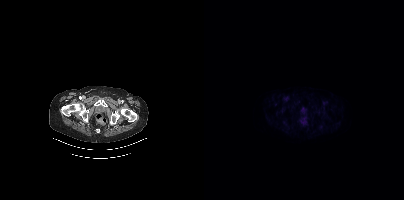
- Paired axial CT (left) and PSMA PET (right), [18F]PSMA-1007 tracer
- PET matrix 200×200, 4.1 mm in-plane voxel size
Findings: This slice has no annotated PSMA-avid lesion.